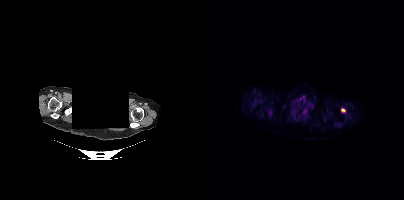
Coordinates are pixels of the whole 404×200 image, on the PET (right) panel. PSMA-avid tumor lesion bounding box (x1, y1, x2, y2): x1=341 y1=108 x2=345 y2=112.
De-identified by setting a box covering the face to black before release.